modality: PSMA PET/CT | tracer: 18F-PSMA | view: axial | PET matrix: 200×200
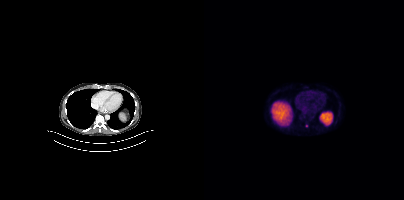
Negative for PSMA-avid disease on this slice.